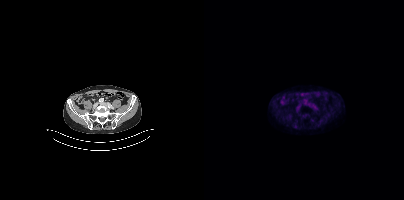
- Left: CT. Right: PSMA PET, same axial level, 18F-PSMA tracer
- slice position z = -837 mm
- PET matrix 200×200, 4.1 mm in-plane voxel size
Findings: Coordinates are pixels of the whole 404×200 image, on the PET (right) panel. PSMA-avid tumor lesion bounding box (x0,y0,x1,y1): [293,123,296,127].